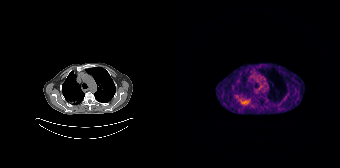
Coordinates are pixels of the whole 340×168 image, on the PET (right) panel. PSMA-avid tumor lesion bounding box (x1, y1, x2, y2): x1=241 y1=98 x2=248 y2=105.